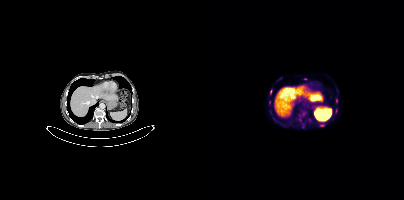
Paired axial CT (left) and PSMA PET (right), 18F-PSMA tracer. Slice position z = -1160 mm. PET matrix 200×200, 4.1 mm in-plane voxel size. Coordinates are pixels of the whole 404×200 image, on the PET (right) panel. (showing 3 of 4 foci) PSMA-avid tumor lesion bounding box (x1, y1, x2, y2): x1=270 y1=90 x2=272 y2=94. Small PSMA-avid foci (2 to 4 PET voxels across) near (center x, center y): (322, 125) | (336, 100).